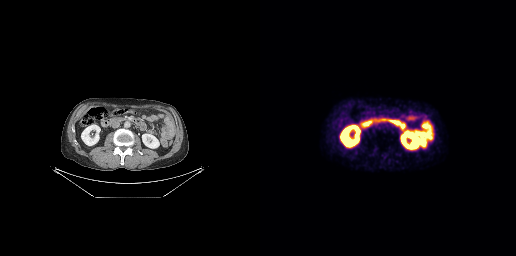
modality: PSMA PET/CT | tracer: 18F | view: axial
Negative for PSMA-avid disease on this slice.